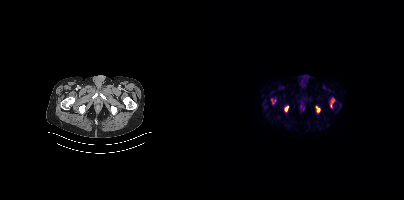
{"image_size":[404,200],"boxes_on":"pet_panel","coord_format":"x0,y0,x1,y1","lesion_bboxes":[[330,98,334,107],[316,106,320,112],[285,106,288,111],[271,99,275,103]],"modality":"PSMA PET/CT","view":"axial","tracer":"18F"}